modality: PSMA PET/CT | tracer: [18F]PSMA-1007 | view: axial | PET matrix: 256×256
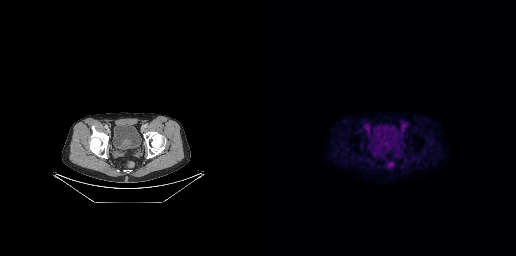
Coordinates are pixels of the whole 516×256 image, on the PET (right) panel. (showing 1 of 3 foci) PSMA-avid tumor lesion bounding box (x0,y0,x1,y1): [378,134,391,149].